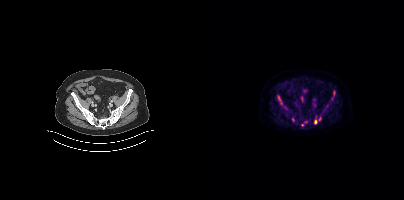
Two-panel axial: CT | PSMA PET, 18F-PSMA tracer. Acquired on Siemens Biograph mCT Flow 20. Slice 106 of 411. PET matrix 200×200, 4.1 mm in-plane voxel size.
Coordinates are pixels of the whole 404×200 image, on the PET (right) panel. PSMA-avid tumor lesion bounding boxes (partial; 1 more focus not listed):
| # | x0 | y0 | x1 | y1 |
|---|---|---|---|---|
| 1 | 331 | 90 | 335 | 100 |
| 2 | 278 | 96 | 282 | 104 |
Small PSMA-avid foci (2 to 4 PET voxels across) near (center x, center y): (315, 121); (320, 118); (292, 119); (302, 124).